- Paired axial CT (left) and PSMA PET (right), 18F-PSMA tracer
- acquired on Siemens Biograph mCT Flow 20
- slice 167 of 423
- PET matrix 200×200, 4.1 mm in-plane voxel size
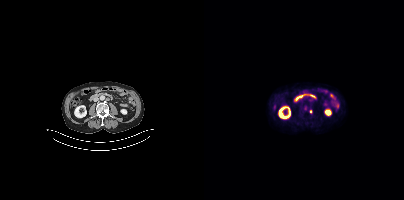
Findings: Coordinates are pixels of the whole 404×200 image, on the PET (right) panel. (showing 1 of 2 foci) Small PSMA-avid focus (2 to 4 PET voxels across) near (center x, center y): (310, 111).